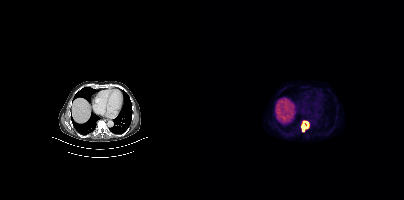
Two-panel axial: CT | PSMA PET, 18F tracer. Acquired on Siemens Biograph mCT Flow 20. Coordinates are pixels of the whole 404×200 image, on the PET (right) panel. PSMA-avid tumor lesion bounding box (x0,y0,x1,y1): [301,120,309,132].